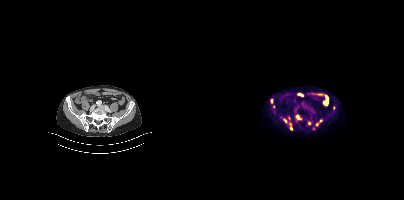
Coordinates are pixels of the whole 404×200 image, on the PET (right) panel. (showing 9 of 12 foci) PSMA-avid tumor lesion bounding box (x1, y1, x2, y2): x1=296 y1=115 x2=301 y2=119. Small PSMA-avid foci (2 to 4 PET voxels across) near (center x, center y): (290, 128) | (271, 100) | (333, 107) | (285, 120) | (309, 123) | (317, 124) | (289, 118) | (321, 120).
modality: PSMA PET/CT | tracer: 18F | view: axial